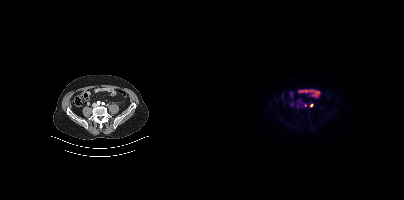
{"image_size":[404,200],"boxes_on":"pet_panel","coord_format":"x0,y0,x1,y1","partial":true,"lesion_bboxes":[],"small_foci_centers":[[311,105]],"modality":"PSMA PET/CT","view":"axial","tracer":"[18F]PSMA-1007"}